modality: PSMA PET/CT | tracer: 18F | view: axial
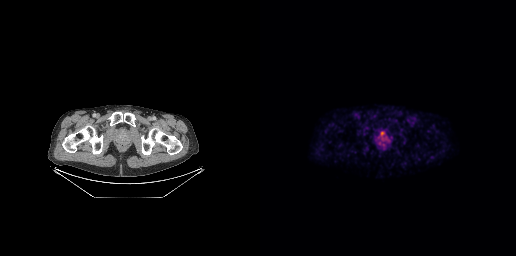
Coordinates are pixels of the whole 516×256 image, on the PET (right) panel. PSMA-avid tumor lesion bounding box (x0,y0,x1,y1): [375,131,389,146].